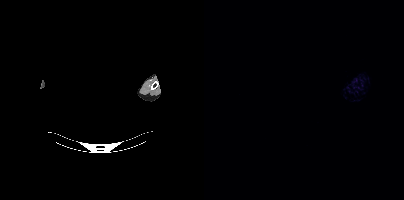
{"modality":"PSMA PET/CT","view":"axial","tracer":"18F-PSMA","image_size":[404,200],"boxes_on":"pet_panel","coord_format":"x0,y0,x1,y1","psma_avid_lesions":false,"deidentification":"rectangular block over head set to black"}